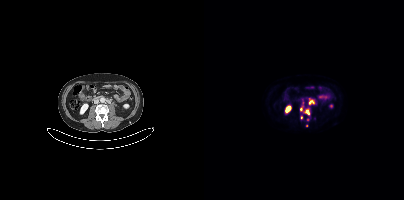
Technique: Two-panel axial: CT | PSMA PET, 18F tracer.
Findings: Coordinates are pixels of the whole 404×200 image, on the PET (right) panel. (showing 6 of 7 foci) PSMA-avid tumor lesion bounding boxes (x0,y0,x1,y1): [309,100,314,104], [305,110,309,114], [300,105,303,110]. Small PSMA-avid foci (2 to 4 PET voxels across) near (center x, center y): (301, 117), (307, 119), (306, 125).